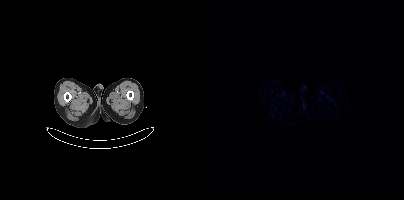
Paired axial CT (left) and PSMA PET (right), 68Ga tracer. No tumor lesions annotated on this slice.